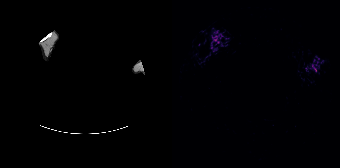
{"modality":"PSMA PET/CT","view":"axial","tracer":"68Ga","image_size":[340,168],"boxes_on":"pet_panel","coord_format":"x0,y0,x1,y1","psma_avid_lesions":false,"de-identification":"facial region redacted"}